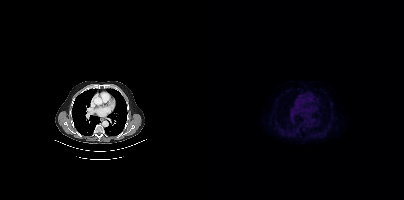
Negative for PSMA-avid disease on this slice.